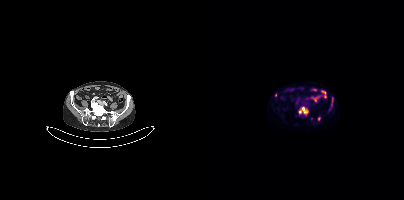
Coordinates are pixels of the whole 404×200 image, on the PET (right) panel. (showing 3 of 5 foci) PSMA-avid tumor lesion bounding box (x0,y0,x1,y1): [299,107,308,113]. Small PSMA-avid foci (2 to 4 PET voxels across) near (center x, center y): (319, 118); (275, 95).